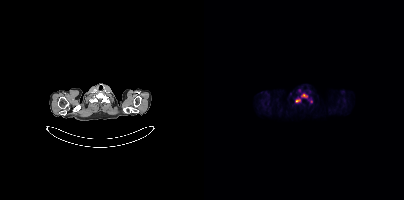
Two-panel axial: CT | PSMA PET, 18F-PSMA tracer. Coordinates are pixels of the whole 404×200 image, on the PET (right) panel. PSMA-avid tumor lesion bounding boxes (x0,y0,x1,y1): [301,93,307,98] [295,98,300,102]. Small PSMA-avid focus (2 to 4 PET voxels across) near (center x, center y): (311, 101).